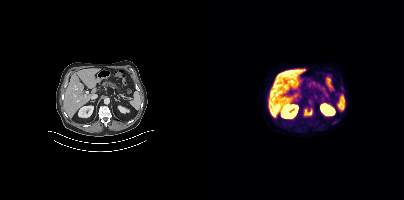
Technique: Paired axial CT (left) and PSMA PET (right), 18F-PSMA tracer.
Findings: Coordinates are pixels of the whole 404×200 image, on the PET (right) panel. PSMA-avid tumor lesion bounding box (x0,y0,x1,y1): [304,108,312,115]. Small PSMA-avid focus (2 to 4 PET voxels across) near (center x, center y): (333, 123).